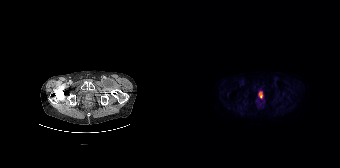
Negative for PSMA-avid disease on this slice.